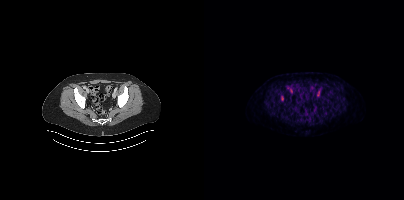
{"modality":"PSMA PET/CT","view":"axial","tracer":"[18F]PSMA-1007","image_size":[404,200],"boxes_on":"pet_panel","coord_format":"x0,y0,x1,y1","lesion_bboxes":[[281,96,283,100]]}